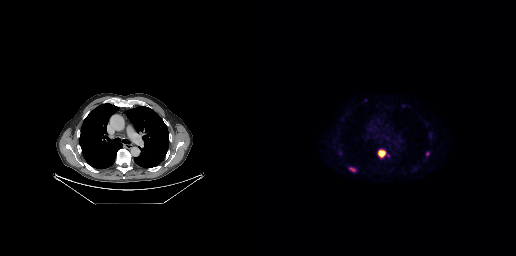
modality: PSMA PET/CT | tracer: 18F | view: axial | PET matrix: 256×256
Coordinates are pixels of the whole 516×256 image, on the PET (right) panel. PSMA-avid tumor lesion bounding boxes (x0, y0)-(x1, y1): (378, 149)-(388, 158) / (349, 167)-(355, 171). Small PSMA-avid focus (2 to 4 PET voxels across) near (center x, center y): (427, 153).